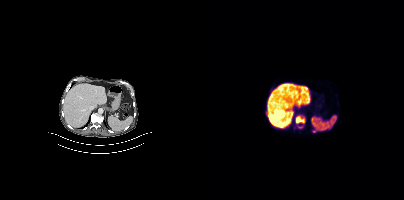
{"modality":"PSMA PET/CT","view":"axial","tracer":"18F-PSMA","image_size":[404,200],"boxes_on":"pet_panel","coord_format":"x0,y0,x1,y1","partial":true,"lesion_bboxes":[[295,115,304,123],[312,130,316,132]]}